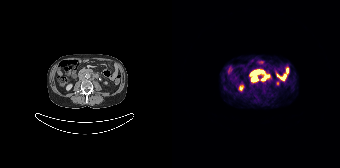
Coordinates are pixels of the whole 340×168 image, on the PET (right) panel. PSMA-avid tumor lesion bounding boxes (x0, y0)-(x1, y1): (251, 76)-(257, 81) | (263, 75)-(269, 79) | (254, 70)-(258, 72).